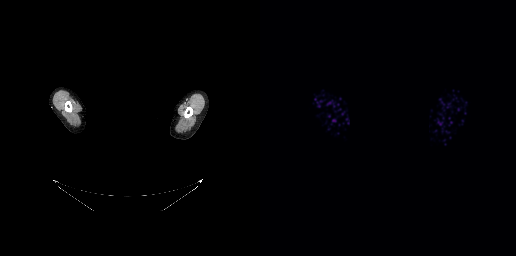
The face region was removed for patient privacy by blanking a rectangle over the head. Left: CT. Right: PSMA PET, same axial level, 68Ga tracer. This slice has no annotated PSMA-avid lesion.